- Two-panel axial: CT | PSMA PET, 18F tracer
- slice 130 of 413
- PET matrix 200×200, 4.1 mm in-plane voxel size
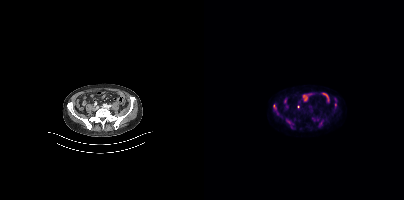
Findings: Coordinates are pixels of the whole 404×200 image, on the PET (right) panel. PSMA-avid tumor lesion bounding boxes (x0,y0,x1,y1): [319,120,323,126] [273,104,276,109]. Small PSMA-avid foci (2 to 4 PET voxels across) near (center x, center y): (288, 123) (335, 104).